deidentification: head region blacked out before release | modality: PSMA PET/CT | tracer: 18F-PSMA | view: axial | PET matrix: 200×200
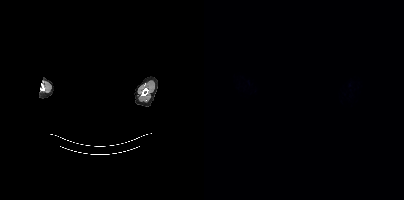
No tumor lesions annotated on this slice.